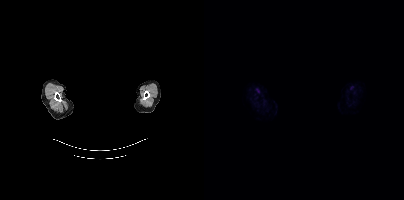
The face region was removed for patient privacy by blanking a rectangle over the head.
No PSMA-avid tumor lesions on this slice.